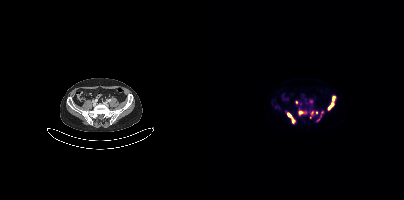
Findings: Coordinates are pixels of the whole 404×200 image, on the PET (right) panel. (showing 9 of 10 foci) PSMA-avid tumor lesion bounding boxes (x1, y1, x2, y2): x1=287 y1=113 x2=295 y2=123 | x1=298 y1=110 x2=305 y2=115 | x1=328 y1=103 x2=333 y2=109 | x1=332 y1=97 x2=334 y2=101. Small PSMA-avid foci (2 to 4 PET voxels across) near (center x, center y): (312, 112) | (296, 102) | (316, 112) | (321, 112) | (318, 119).
Technique: Two-panel axial: CT | PSMA PET, 18F tracer. slice 118 of 407. PET matrix 200×200, 4.1 mm in-plane voxel size.